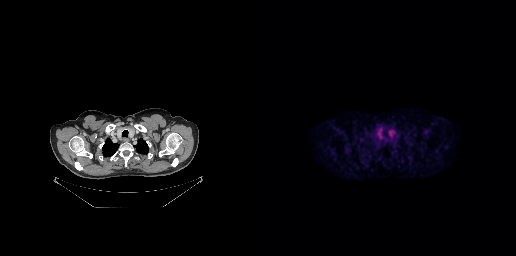
- Paired axial CT (left) and PSMA PET (right), 18F tracer
- acquired on GE Discovery 690
- slice position z = -168 mm
- PET matrix 256×256, 2.7 mm in-plane voxel size
Findings: Negative for PSMA-avid disease on this slice.